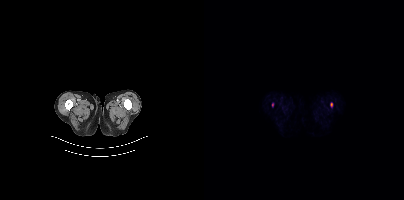
{"modality":"PSMA PET/CT","view":"axial","tracer":"18F-PSMA","image_size":[404,200],"boxes_on":"pet_panel","coord_format":"x0,y0,x1,y1","lesion_bboxes":[],"small_foci_centers":[[331,104],[272,104]]}